modality: PSMA PET/CT | tracer: [18F]PSMA-1007 | view: axial
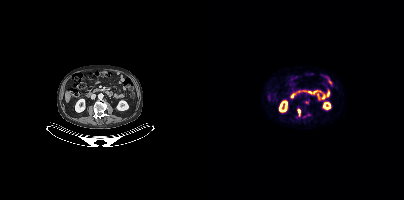
Coordinates are pixels of the whole 404×200 image, on the PET (right) panel. PSMA-avid tumor lesion bounding box (x1, y1, x2, y2): x1=298 y1=109 x2=300 y2=116.